- Paired axial CT (left) and PSMA PET (right), 68Ga-PSMA tracer
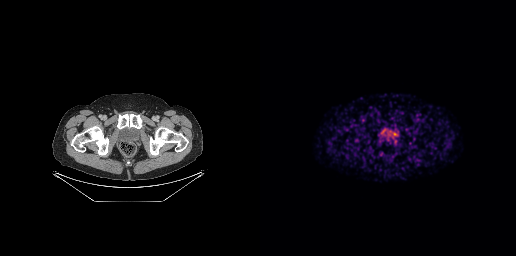
Findings: Only PSMA-avid lesion pieces thinner than 2 PET voxels on this slice (not listed).